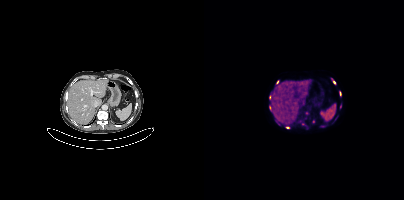
Findings: Coordinates are pixels of the whole 404×200 image, on the PET (right) panel. (showing 7 of 10 foci) PSMA-avid tumor lesion bounding box (x1, y1, x2, y2): x1=276 y1=80 x2=278 y2=84. Small PSMA-avid foci (2 to 4 PET voxels across) near (center x, center y): (334, 82); (287, 127); (340, 106); (340, 93); (303, 123); (313, 121).
- Two-panel axial: CT | PSMA PET, [18F]PSMA-1007 tracer